- Left: CT. Right: PSMA PET, same axial level, 18F-PSMA tracer
- acquired on Siemens Biograph mCT Flow 20
- slice 333 of 448
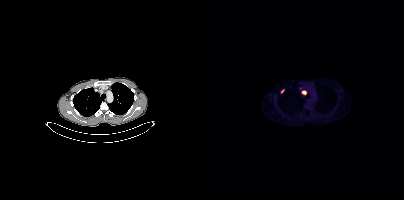
Findings: Coordinates are pixels of the whole 404×200 image, on the PET (right) panel. Small PSMA-avid foci (2 to 4 PET voxels across) near (center x, center y): (282, 90); (303, 92).